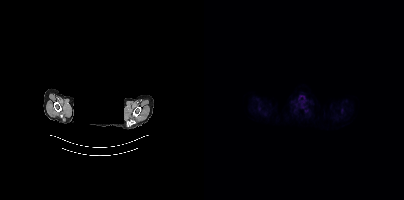
Privacy masking over the head, with the pixels inside a rectangle set to black.
Coordinates are pixels of the whole 404×200 image, on the PET (right) panel. Small PSMA-avid focus (2 to 4 PET voxels across) near (center x, center y): (306, 110).